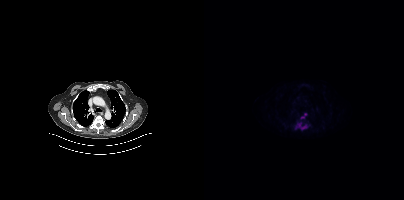
Coordinates are pixels of the whole 404×200 image, on the PET (right) panel. PSMA-avid tumor lesion bounding boxes (x0, y0)-(x1, y1): (294, 122)-(307, 130) | (301, 115)-(305, 119). Two-panel axial: CT | PSMA PET, 18F-PSMA tracer. Acquired on Siemens Biograph mCT Flow 20. Slice 303 of 395. PET matrix 200×200, 4.1 mm in-plane voxel size.